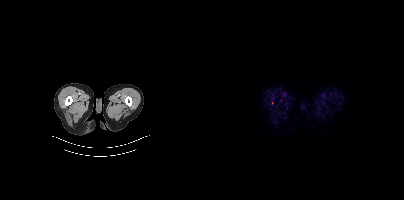
{"modality":"PSMA PET/CT","view":"axial","tracer":"18F-PSMA","image_size":[404,200],"boxes_on":"pet_panel","coord_format":"x0,y0,x1,y1","partial":true,"lesion_bboxes":[]}